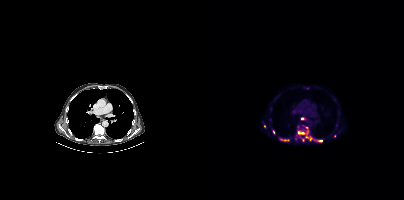
modality: PSMA PET/CT | tracer: 18F | view: axial
Coordinates are pixels of the whole 404×200 image, on the PET (right) panel. (showing 8 of 11 foci) PSMA-avid tumor lesion bounding box (x0, y0)-(x1, y1): (298, 132)-(311, 139). Small PSMA-avid foci (2 to 4 PET voxels across) near (center x, center y): (273, 131); (303, 140); (302, 118); (320, 140); (264, 125); (306, 127); (334, 135).